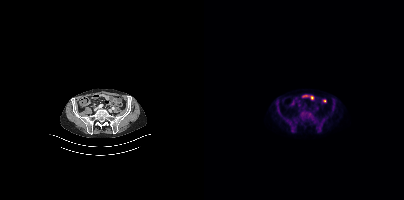
modality: PSMA PET/CT | tracer: [18F]PSMA-1007 | view: axial | PET matrix: 200×200
No tumor lesions annotated on this slice.